Any black rectangle over the head is a privacy mask, not anatomy.
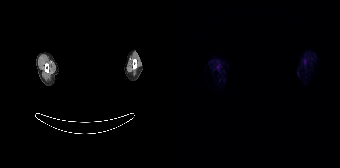
Negative for PSMA-avid disease on this slice.